Technique: Two-panel axial: CT | PSMA PET, [18F]PSMA-1007 tracer. acquired on Siemens Biograph mCT Flow 20. slice 307 of 377.
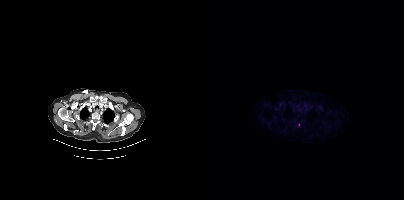
Findings: Coordinates are pixels of the whole 404×200 image, on the PET (right) panel. Small PSMA-avid focus (2 to 4 PET voxels across) near (center x, center y): (299, 124).